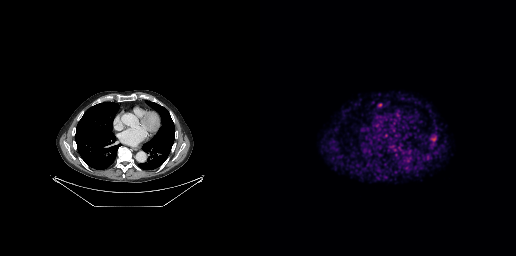
{"modality":"PSMA PET/CT","view":"axial","tracer":"68Ga-PSMA","image_size":[516,256],"boxes_on":"pet_panel","coord_format":"x0,y0,x1,y1","lesion_bboxes":[[378,103,382,107]]}